The head region is masked for de-identification.
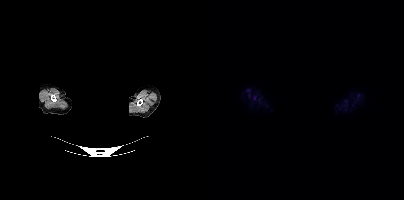
This slice has no annotated PSMA-avid lesion.